- Left: CT. Right: PSMA PET, same axial level, [18F]PSMA-1007 tracer
- acquired on Siemens Biograph mCT Flow 20
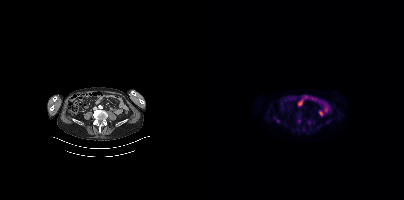
Findings: Coordinates are pixels of the whole 404×200 image, on the PET (right) panel. Small PSMA-avid foci (2 to 4 PET voxels across) near (center x, center y): (299, 120) / (277, 120) / (308, 121).